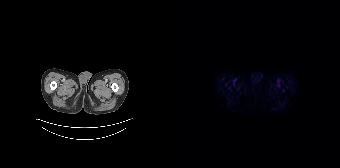
Technique: Two-panel axial: CT | PSMA PET, [18F]PSMA-1007 tracer. slice 11 of 165. PET matrix 168×168, 4.1 mm in-plane voxel size.
Findings: No PSMA-avid tumor lesions on this slice.